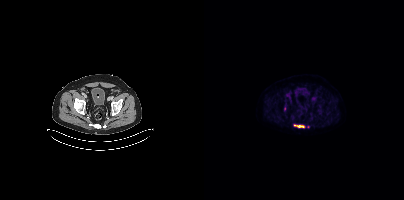
Coordinates are pixels of the whole 404×200 image, on the PET (right) panel. (showing 2 of 3 foci) PSMA-avid tumor lesion bounding box (x0, y0)-(x1, y1): (294, 124)-(304, 127). Small PSMA-avid focus (2 to 4 PET voxels across) near (center x, center y): (284, 108).